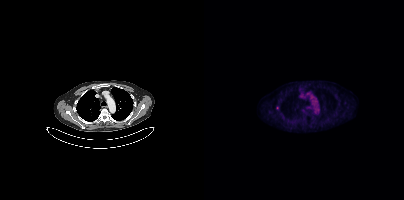
Coordinates are pixels of the whole 404×200 image, on the PET (right) panel. Small PSMA-avid focus (2 to 4 PET voxels across) near (center x, center y): (277, 107).